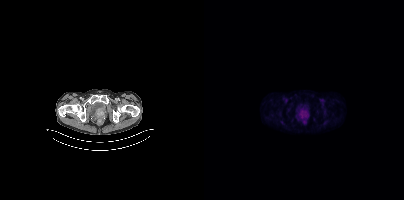
Coordinates are pixels of the whole 404×200 image, on the PET (right) panel. PSMA-avid tumor lesion bounding box (x0,y0,x1,y1): [303,111,306,115].